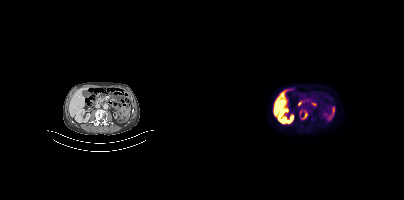
Coordinates are pixels of the whole 404×200 image, on the PET (right) panel. PSMA-avid tumor lesion bounding box (x1, y1, x2, y2): x1=299 y1=109 x2=308 y2=119.